Paired axial CT (left) and PSMA PET (right), [68Ga]Ga-PSMA-11 tracer.
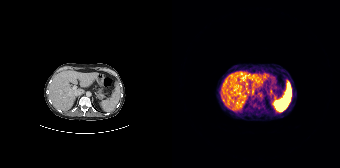
No tumor lesions annotated on this slice.